Technique: Left: CT. Right: PSMA PET, same axial level, 18F-PSMA tracer. PET matrix 256×256, 2.7 mm in-plane voxel size.
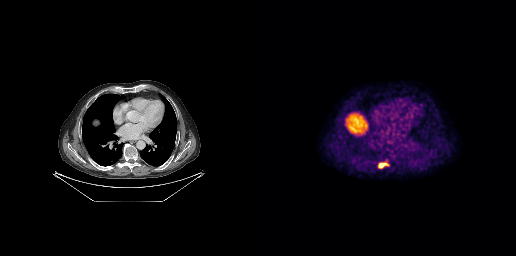
Findings: Coordinates are pixels of the whole 516×256 image, on the PET (right) panel. PSMA-avid tumor lesion bounding box (x1, y1, x2, y2): x1=379 y1=163 x2=385 y2=167.